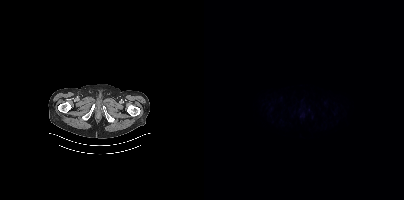
Technique: Left: CT. Right: PSMA PET, same axial level, 18F-PSMA tracer.
Findings: This slice has no annotated PSMA-avid lesion.